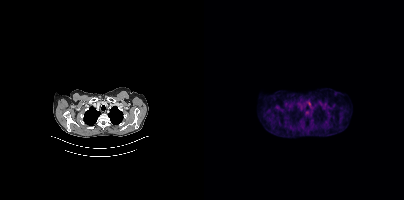
No tumor lesions annotated on this slice.
modality: PSMA PET/CT | tracer: 18F | view: axial